Paired axial CT (left) and PSMA PET (right), 18F tracer. Slice position z = -1644 mm.
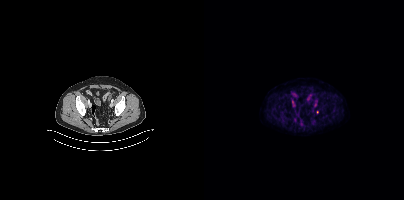
Coordinates are pixels of the whole 404×200 image, on the PET (right) panel. Small PSMA-avid foci (2 to 4 PET voxels across) near (center x, center y): (294, 120) / (288, 119) / (317, 112).